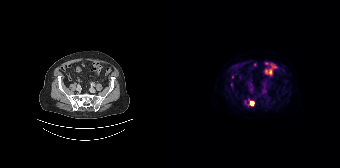
Findings: Coordinates are pixels of the whole 340×168 image, on the PET (right) panel. (showing 3 of 4 foci) PSMA-avid tumor lesion bounding box (x0,y0,x1,y1): [248,99,254,106]. Small PSMA-avid foci (2 to 4 PET voxels across) near (center x, center y): (231, 84), (232, 77).
- Paired axial CT (left) and PSMA PET (right), [18F]PSMA-1007 tracer
- acquired on Siemens Biograph 64-4R TruePoint
- slice 53 of 165
- PET matrix 168×168, 4.1 mm in-plane voxel size